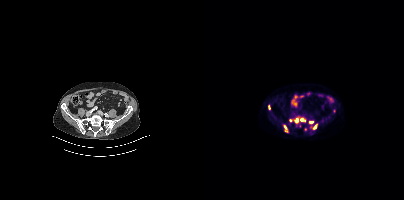
{"modality":"PSMA PET/CT","view":"axial","tracer":"18F","image_size":[404,200],"boxes_on":"pet_panel","coord_format":"x0,y0,x1,y1","partial":true,"lesion_bboxes":[[313,124,317,129],[294,118,298,122],[268,105,270,110],[300,118,305,121],[309,121,313,123],[284,125,287,131]],"small_foci_centers":[[290,120],[334,111]]}